De-identified by setting a box covering the face to black before release. Paired axial CT (left) and PSMA PET (right), [18F]PSMA-1007 tracer. Slice position z = 1844 mm.
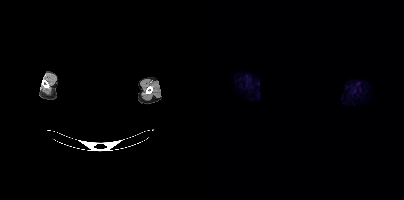
This slice has no annotated PSMA-avid lesion.